Two-panel axial: CT | PSMA PET, [18F]PSMA-1007 tracer. PET matrix 200×200, 4.1 mm in-plane voxel size.
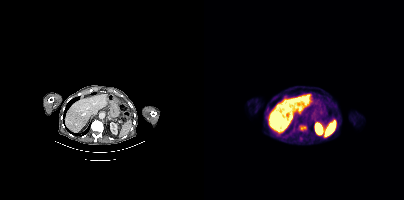
Coordinates are pixels of the whole 404×200 image, on the PET (right) panel. (showing 2 of 3 foci) PSMA-avid tumor lesion bounding boxes (x1, y1, x2, y2): x1=299 y1=125 x2=306 y2=130 / x1=298 y1=137 x2=302 y2=140.